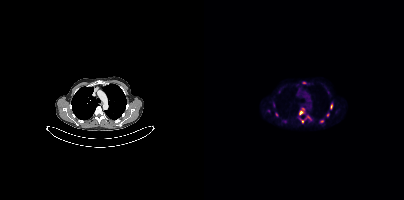
Findings: Coordinates are pixels of the whole 404×200 image, on the PET (right) panel. (showing 9 of 10 foci) PSMA-avid tumor lesion bounding boxes (x0,y0,x1,y1): [299,108,304,115] [299,115,311,123] [330,103,333,109]. Small PSMA-avid foci (2 to 4 PET voxels across) near (center x, center y): (327, 114) (321, 121) (276, 114) (304, 82) (268, 110) (284, 121).
- Left: CT. Right: PSMA PET, same axial level, 18F-PSMA tracer
- acquired on Siemens Biograph mCT Flow 20